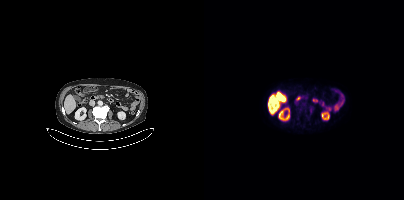
- Paired axial CT (left) and PSMA PET (right), [18F]PSMA-1007 tracer
- slice 179 of 431
Findings: Only PSMA-avid lesion pieces thinner than 2 PET voxels on this slice (not listed).